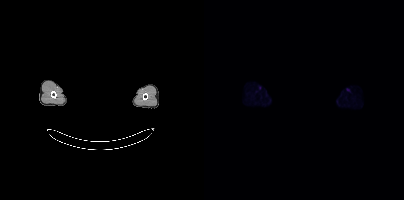
{"modality":"PSMA PET/CT","view":"axial","tracer":"18F-PSMA","image_size":[404,200],"boxes_on":"pet_panel","coord_format":"x0,y0,x1,y1","psma_avid_lesions":false,"redaction":"privacy mask over head"}